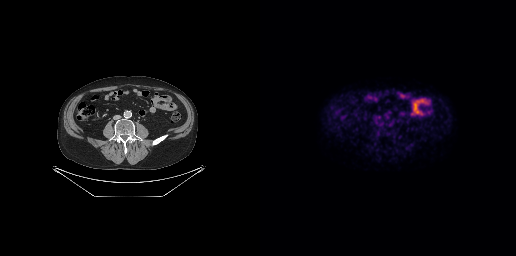
This slice has no annotated PSMA-avid lesion.